Technique: Left: CT. Right: PSMA PET, same axial level, 68Ga tracer. slice position z = -782 mm.
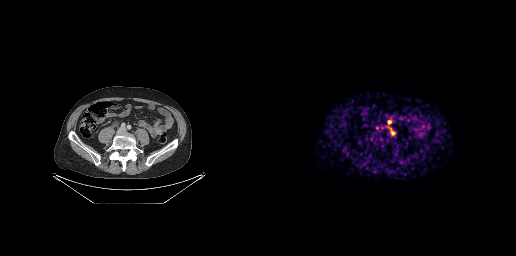
Findings: Coordinates are pixels of the whole 516×256 image, on the PET (right) panel. PSMA-avid tumor lesion bounding box (x1, y1, x2, y2): x1=387 y1=120 x2=391 y2=124.